Paired axial CT (left) and PSMA PET (right), 18F tracer.
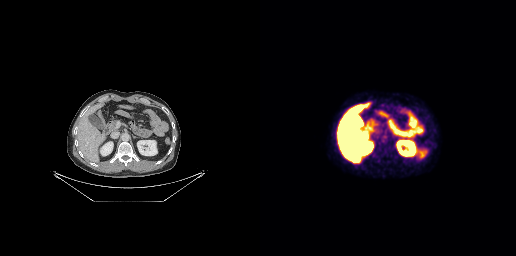
Only PSMA-avid lesion pieces thinner than 2 PET voxels on this slice (not listed).